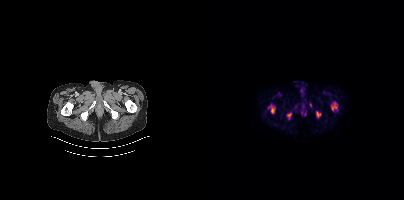
modality: PSMA PET/CT | tracer: 18F | view: axial | PET matrix: 200×200
Coordinates are pixels of the whole 404×200 image, on the PET (right) panel. PSMA-avid tumor lesion bounding boxes (x0, y0)-(x1, y1): (268, 104)-(275, 113) / (331, 102)-(336, 110) / (287, 112)-(291, 119) / (316, 111)-(320, 117) / (294, 105)-(296, 109). Small PSMA-avid focus (2 to 4 PET voxels across) near (center x, center y): (310, 104).